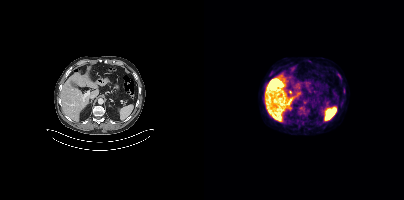
{"image_size":[404,200],"boxes_on":"pet_panel","coord_format":"x0,y0,x1,y1","psma_avid_lesions":false,"modality":"PSMA PET/CT","view":"axial","tracer":"18F"}